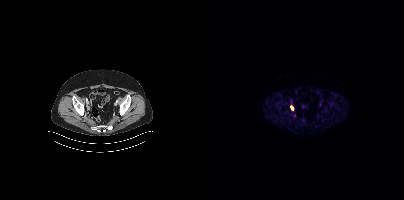
Coordinates are pixels of the whole 404×200 image, on the PET (right) panel. PSMA-avid tumor lesion bounding box (x0,y0,x1,y1): [290,105,293,110]. Two-panel axial: CT | PSMA PET, 18F tracer. PET matrix 200×200, 4.1 mm in-plane voxel size.